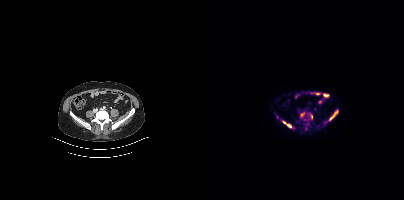
Coordinates are pixels of the whole 404×200 image, on the PET (right) panel. PSMA-avid tumor lesion bounding boxes (x0,y0,x1,y1): [329,110,338,120] [283,121,291,127].